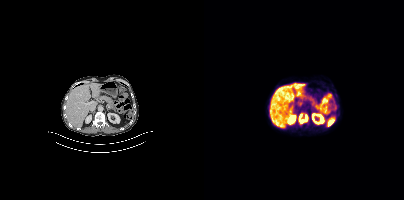
Findings: Coordinates are pixels of the whole 404×200 image, on the PET (right) panel. PSMA-avid tumor lesion bounding box (x0,y0,x1,y1): [298,113,308,123].
- Paired axial CT (left) and PSMA PET (right), [18F]PSMA-1007 tracer